modality: PSMA PET/CT | tracer: 68Ga | view: axial
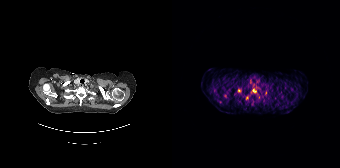
Coordinates are pixels of the whole 340×168 image, on the PET (right) panel. (showing 2 of 5 foci) PSMA-avid tumor lesion bounding box (x0,y0,x1,y1): [252,89,256,92]. Small PSMA-avid focus (2 to 4 PET voxels across) near (center x, center y): (238, 90).